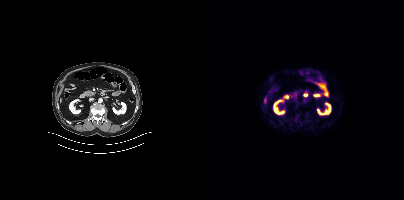
{"modality":"PSMA PET/CT","view":"axial","tracer":"18F","image_size":[404,200],"boxes_on":"pet_panel","coord_format":"x0,y0,x1,y1","psma_avid_lesions":false}